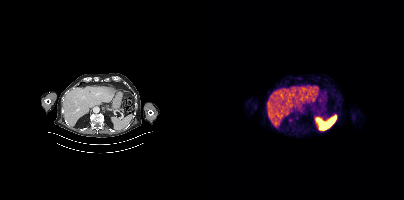
{"modality":"PSMA PET/CT","view":"axial","tracer":"[18F]PSMA-1007","image_size":[404,200],"boxes_on":"pet_panel","coord_format":"x0,y0,x1,y1","psma_avid_lesions":false}